Left: CT. Right: PSMA PET, same axial level, 18F tracer.
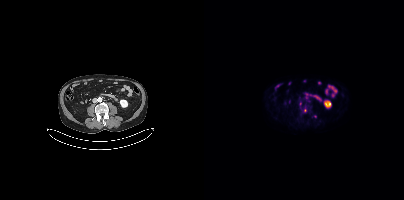
Coordinates are pixels of the whole 404×200 image, on the PET (right) panel. Small PSMA-avid focus (2 to 4 PET voxels across) near (center x, center y): (305, 110).